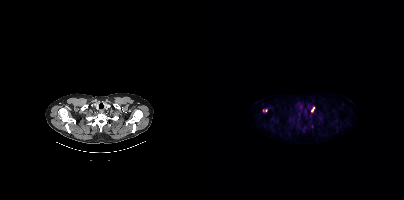
Findings: Coordinates are pixels of the whole 404×200 image, on the PET (right) panel. (showing 2 of 3 foci) PSMA-avid tumor lesion bounding boxes (x0, y0)-(x1, y1): (263, 109)-(267, 112); (311, 107)-(314, 112).
Technique: Paired axial CT (left) and PSMA PET (right), [18F]PSMA-1007 tracer. slice position z = -1021 mm. PET matrix 200×200, 4.1 mm in-plane voxel size.